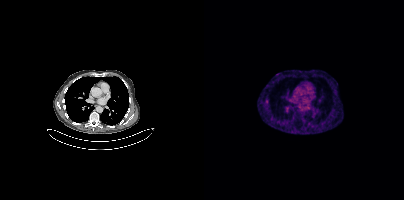
Coordinates are pixels of the whole 404×200 image, on the PET (right) panel. Small PSMA-avid focus (2 to 4 PET voxels across) near (center x, center y): (266, 101).